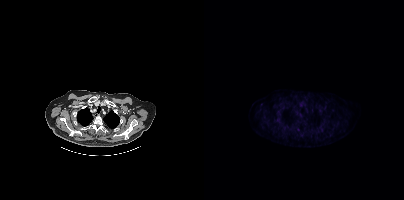
Only PSMA-avid lesion pieces thinner than 2 PET voxels on this slice (not listed). Left: CT. Right: PSMA PET, same axial level, 18F-PSMA tracer.